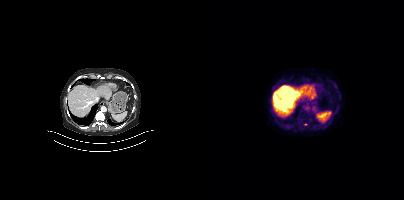
Coordinates are pixels of the whole 404×200 image, on the PET (right) panel. Small PSMA-avid focus (2 to 4 PET voxels across) near (center x, center y): (305, 124).